- head region blanked for anonymization (face removed)
- Left: CT. Right: PSMA PET, same axial level, 18F tracer
- slice position z = 200 mm
- PET matrix 200×200, 4.1 mm in-plane voxel size
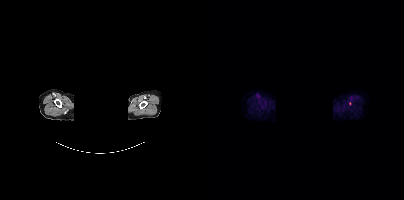
Findings: Only PSMA-avid lesion pieces thinner than 2 PET voxels on this slice (not listed).